- Left: CT. Right: PSMA PET, same axial level, 18F tracer
- any black rectangle over the head is a privacy mask, not anatomy
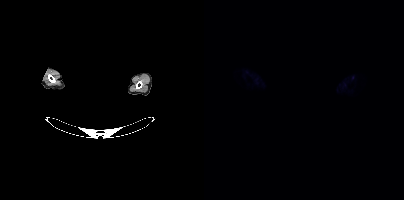
Findings: No tumor lesions annotated on this slice.